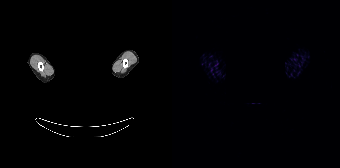
De-identified by setting a box covering the face to black before release.
No PSMA-avid tumor lesions on this slice.